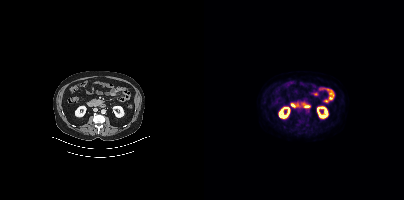
{"modality":"PSMA PET/CT","view":"axial","tracer":"18F","image_size":[404,200],"boxes_on":"pet_panel","coord_format":"x0,y0,x1,y1","psma_avid_lesions":false}